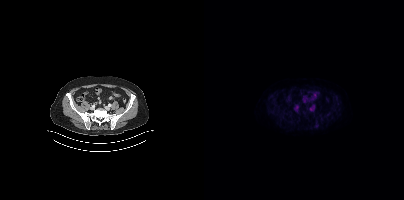
Coordinates are pixels of the whole 404×200 image, on the PET (right) panel. Small PSMA-avid focus (2 to 4 PET voxels across) near (center x, center y): (316, 125).